- Paired axial CT (left) and PSMA PET (right), [18F]PSMA-1007 tracer
- acquired on Siemens Biograph mCT Flow 20
- slice position z = -832 mm
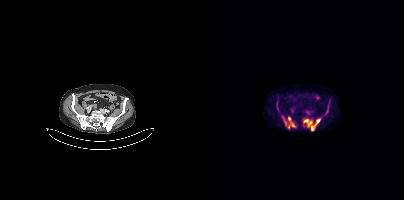
Findings: Coordinates are pixels of the whole 404×200 image, on the PET (right) panel. (showing 5 of 6 foci) PSMA-avid tumor lesion bounding boxes (x1, y1, x2, y2): x1=304 y1=119 x2=320 y2=130 / x1=288 y1=117 x2=295 y2=128 / x1=284 y1=119 x2=286 y2=125. Small PSMA-avid foci (2 to 4 PET voxels across) near (center x, center y): (327, 111) / (282, 116).